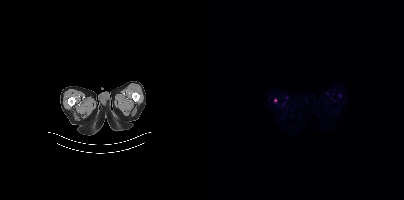
- Two-panel axial: CT | PSMA PET, 18F tracer
- acquired on Siemens Biograph mCT Flow 20
- slice 24 of 413
- PET matrix 200×200, 4.1 mm in-plane voxel size
Findings: Only PSMA-avid lesion pieces thinner than 2 PET voxels on this slice (not listed).